Paired axial CT (left) and PSMA PET (right), [68Ga]Ga-PSMA-11 tracer. PET matrix 168×168, 4.1 mm in-plane voxel size.
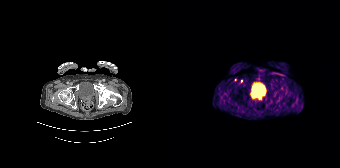
Coordinates are pixels of the whole 340×168 image, on the PET (right) panel. Small PSMA-avid foci (2 to 4 PET voxels across) near (center x, center y): (259, 97); (241, 81).